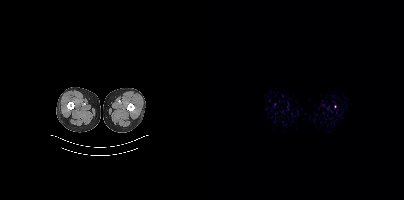
No PSMA-avid tumor lesions on this slice.